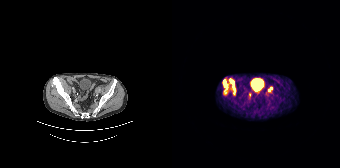
Coordinates are pixels of the whole 340×168 image, on the PET (right) panel. (showing 5 of 6 foci) PSMA-avid tumor lesion bounding boxes (x0, y0)-(x1, y1): (229, 78)-(235, 94); (223, 79)-(228, 93); (267, 87)-(272, 92). Small PSMA-avid foci (2 to 4 PET voxels across) near (center x, center y): (249, 94); (258, 92).